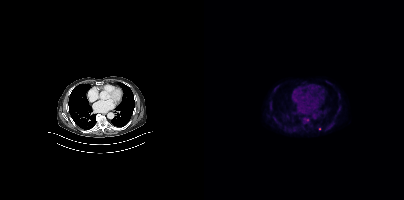
Technique: Left: CT. Right: PSMA PET, same axial level, 18F-PSMA tracer.
Findings: Coordinates are pixels of the whole 404×200 image, on the PET (right) panel. Small PSMA-avid focus (2 to 4 PET voxels across) near (center x, center y): (308, 119).